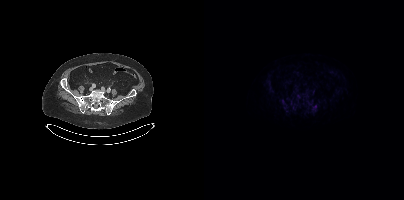
This slice has no annotated PSMA-avid lesion.